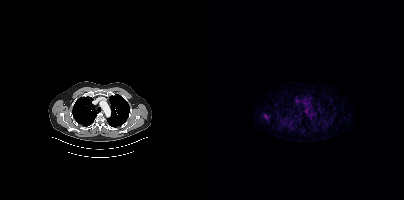
Paired axial CT (left) and PSMA PET (right), 68Ga tracer. Acquired on Siemens Biograph mCT Flow 20. Slice position z = -1002 mm. Coordinates are pixels of the whole 404×200 image, on the PET (right) panel. Small PSMA-avid focus (2 to 4 PET voxels across) near (center x, center y): (265, 115).